Left: CT. Right: PSMA PET, same axial level, [18F]PSMA-1007 tracer. Acquired on Siemens Biograph mCT Flow 20.
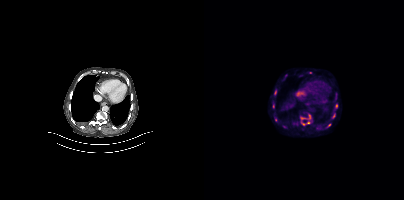
Coordinates are pixels of the whole 404×200 image, on the PET (right) panel. PSMA-avid tumor lesion bounding boxes:
| # | x0 | y0 | x1 | y1 |
|---|---|---|---|---|
| 1 | 300 | 114 | 311 | 125 |
| 2 | 332 | 113 | 335 | 118 |
| 3 | 335 | 104 | 337 | 108 |
| 4 | 308 | 71 | 312 | 73 |
Small PSMA-avid foci (2 to 4 PET voxels across) near (center x, center y): (275, 92); (286, 75); (304, 112); (328, 125); (273, 106).